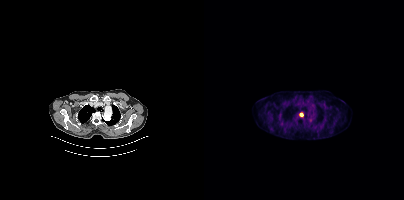
{"image_size":[404,200],"boxes_on":"pet_panel","coord_format":"x0,y0,x1,y1","lesion_bboxes":[],"small_foci_centers":[[301,114]],"modality":"PSMA PET/CT","view":"axial","tracer":"18F"}